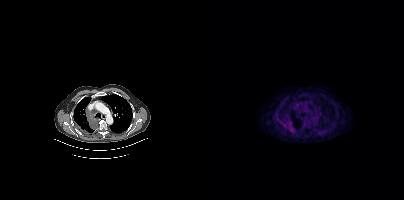
Coordinates are pixels of the whole 404×200 image, on the PET (right) panel. PSMA-avid tumor lesion bounding box (x0,y0,x1,y1): [287,123,293,131]. Small PSMA-avid focus (2 to 4 PET voxels across) near (center x, center y): (282, 122).